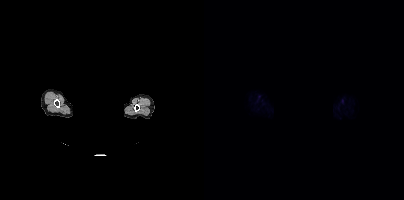
Technique: Paired axial CT (left) and PSMA PET (right), [18F]PSMA-1007 tracer.
Note: Facial anatomy redacted by setting a rectangular region of the head to black.
Findings: No tumor lesions annotated on this slice.